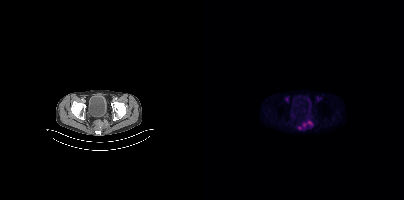
Technique: Two-panel axial: CT | PSMA PET, 18F tracer. acquired on Siemens Biograph mCT Flow 20.
Findings: Coordinates are pixels of the whole 404×200 image, on the PET (right) panel. PSMA-avid tumor lesion bounding boxes (x1, y1, x2, y2): x1=308 y1=121 x2=312 y2=124; x1=297 y1=126 x2=300 y2=130. Small PSMA-avid focus (2 to 4 PET voxels across) near (center x, center y): (304, 124).